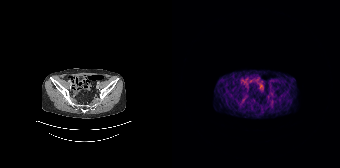
Negative for PSMA-avid disease on this slice. Two-panel axial: CT | PSMA PET, 68Ga-PSMA tracer. Acquired on Siemens Biograph 64-4R TruePoint. Slice position z = -1300 mm. PET matrix 168×168, 4.1 mm in-plane voxel size.